modality: PSMA PET/CT | tracer: [18F]PSMA-1007 | view: axial | PET matrix: 200×200
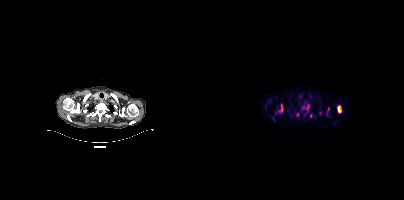
Coordinates are pixels of the whole 404×200 image, on the PET (right) panel. (showing 7 of 8 foci) PSMA-avid tumor lesion bounding boxes (x0, y0)-(x1, y1): (337, 105)-(341, 112) | (279, 104)-(283, 112) | (307, 104)-(309, 109) | (327, 107)-(329, 114). Small PSMA-avid foci (2 to 4 PET voxels across) near (center x, center y): (297, 114) | (320, 112) | (310, 115).